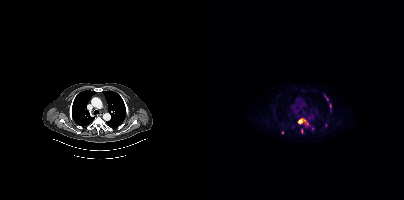
{"image_size":[404,200],"boxes_on":"pet_panel","coord_format":"x0,y0,x1,y1","lesion_bboxes":[[298,119,304,123],[324,95,328,100],[311,126,314,130],[301,129,303,133]],"small_foci_centers":[[306,122],[330,105],[325,125],[282,132]],"modality":"PSMA PET/CT","view":"axial","tracer":"18F-PSMA"}